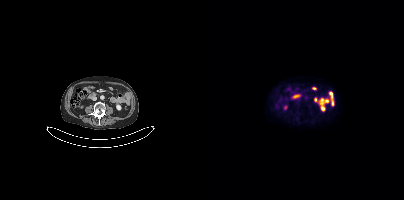
{"modality":"PSMA PET/CT","view":"axial","tracer":"[18F]PSMA-1007","image_size":[404,200],"boxes_on":"pet_panel","coord_format":"x0,y0,x1,y1","psma_avid_lesions":false}